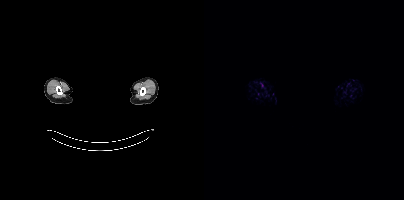
{"modality":"PSMA PET/CT","view":"axial","tracer":"68Ga","image_size":[404,200],"boxes_on":"pet_panel","coord_format":"x0,y0,x1,y1","psma_avid_lesions":false,"redaction":"rectangular block over head set to black"}